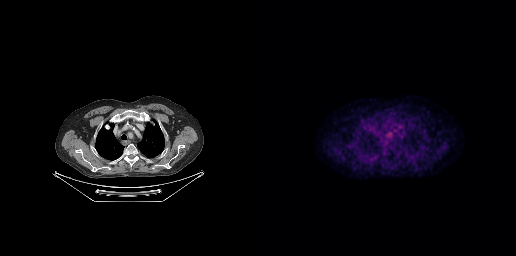
- Left: CT. Right: PSMA PET, same axial level, 18F-PSMA tracer
- acquired on GE Discovery 690
- PET matrix 256×256, 2.7 mm in-plane voxel size
Findings: Coordinates are pixels of the whole 516×256 image, on the PET (right) panel. (showing 1 of 2 foci) PSMA-avid tumor lesion bounding box (x0, y0)-(x1, y1): (387, 132)-(391, 136).